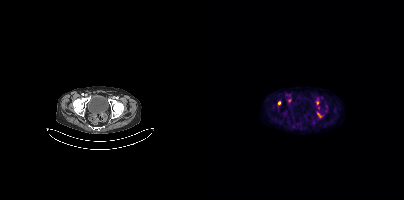
Left: CT. Right: PSMA PET, same axial level, 18F-PSMA tracer. Acquired on Siemens Biograph mCT Flow 20. Slice 64 of 373.
Coordinates are pixels of the whole 404×200 image, on the PET (right) panel. PSMA-avid tumor lesion bounding boxes:
| # | x0 | y0 | x1 | y1 |
|---|---|---|---|---|
| 1 | 317 | 113 | 321 | 117 |
Small PSMA-avid foci (2 to 4 PET voxels across) near (center x, center y): (279, 102); (317, 103).